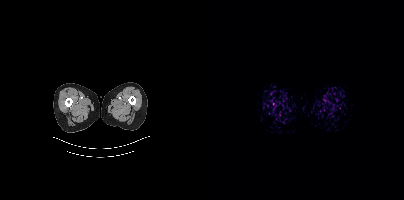
{"modality":"PSMA PET/CT","view":"axial","tracer":"18F-PSMA","image_size":[404,200],"boxes_on":"pet_panel","coord_format":"x0,y0,x1,y1","psma_avid_lesions":false}